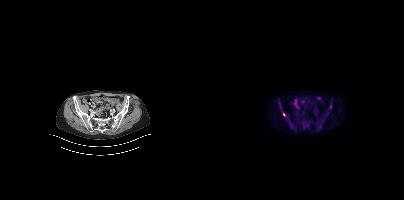
Technique: Two-panel axial: CT | PSMA PET, 18F-PSMA tracer. slice position z = -727 mm.
Findings: Coordinates are pixels of the whole 404×200 image, on the PET (right) panel. Small PSMA-avid focus (2 to 4 PET voxels across) near (center x, center y): (284, 114).